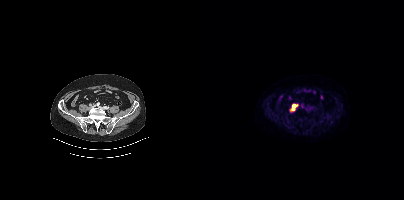
Technique: Paired axial CT (left) and PSMA PET (right), [18F]PSMA-1007 tracer. acquired on Siemens Biograph mCT Flow 20. PET matrix 200×200, 4.1 mm in-plane voxel size.
Findings: Coordinates are pixels of the whole 404×200 image, on the PET (right) panel. PSMA-avid tumor lesion bounding box (x0, y0)-(x1, y1): (291, 104)-(296, 110).